Technique: Paired axial CT (left) and PSMA PET (right), 18F tracer. acquired on Siemens Biograph mCT Flow 20. slice 396 of 435.
Note: The face region was removed for patient privacy by blanking a rectangle over the head.
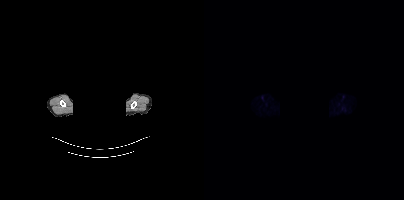
Findings: No PSMA-avid tumor lesions on this slice.